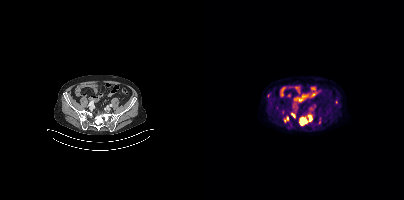
Two-panel axial: CT | PSMA PET, 18F tracer. Acquired on Siemens Biograph mCT Flow 20.
Coordinates are pixels of the whole 404×200 image, on the PET (right) panel. PSMA-avid tumor lesion bounding boxes (partial; 1 more focus not listed):
| # | x0 | y0 | x1 | y1 |
|---|---|---|---|---|
| 1 | 299 | 116 | 312 | 125 |
| 2 | 284 | 116 | 288 | 122 |
| 3 | 291 | 113 | 295 | 117 |
Small PSMA-avid foci (2 to 4 PET voxels across) near (center x, center y): (268, 95); (319, 122); (336, 102).